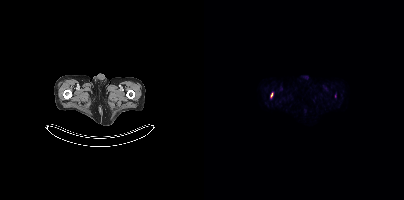
Left: CT. Right: PSMA PET, same axial level, 18F tracer. Coordinates are pixels of the whole 404×200 image, on the PET (right) panel. Small PSMA-avid focus (2 to 4 PET voxels across) near (center x, center y): (271, 94).